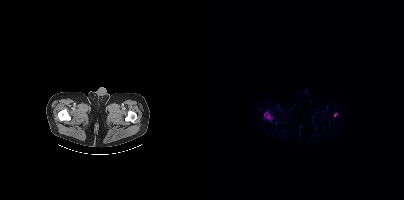
{"modality":"PSMA PET/CT","view":"axial","tracer":"18F-PSMA","image_size":[404,200],"boxes_on":"pet_panel","coord_format":"x0,y0,x1,y1","lesion_bboxes":[[265,113,272,120]],"small_foci_centers":[[335,114]]}